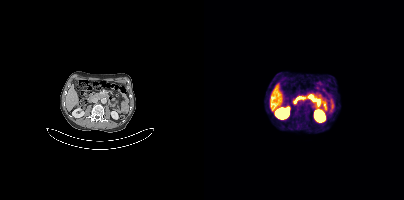
Paired axial CT (left) and PSMA PET (right), 68Ga tracer. Slice 212 of 452. No tumor lesions annotated on this slice.